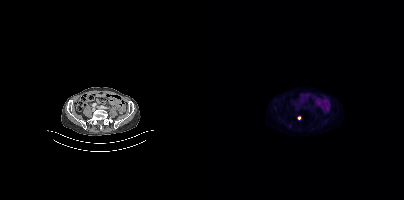
modality: PSMA PET/CT | tracer: 18F | view: axial | PET matrix: 200×200
Coordinates are pixels of the whole 404×200 image, on the PET (right) panel. Small PSMA-avid focus (2 to 4 PET voxels across) near (center x, center y): (299, 118).